- Left: CT. Right: PSMA PET, same axial level, 68Ga tracer
- acquired on GE Discovery 690
- slice 295 of 299
- de-identified by setting a box covering the face to black before release
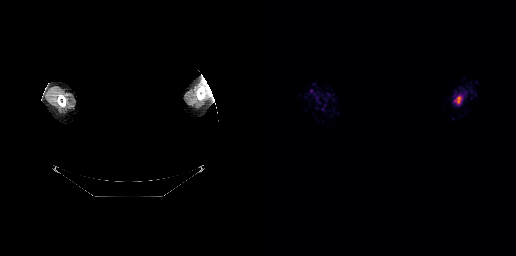
Findings: Coordinates are pixels of the whole 516×256 image, on the PET (right) panel. PSMA-avid tumor lesion bounding box (x1, y1, x2, y2): x1=458 y1=97 x2=459 y2=102.